Face de-identified by blanking a block of the head. Two-panel axial: CT | PSMA PET, [18F]PSMA-1007 tracer. Acquired on Siemens Biograph mCT Flow 20. PET matrix 200×200, 4.1 mm in-plane voxel size.
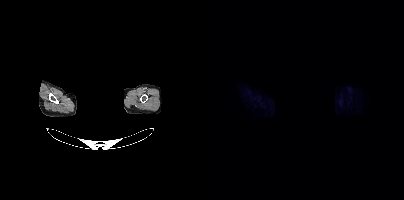
No tumor lesions annotated on this slice.